Paired axial CT (left) and PSMA PET (right), 18F-PSMA tracer. Acquired on Siemens Biograph mCT Flow 20. Slice 282 of 395. PET matrix 200×200, 4.1 mm in-plane voxel size.
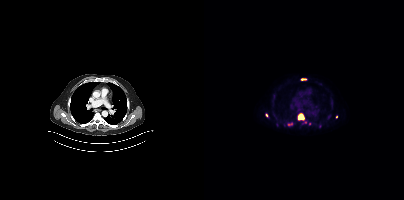
Coordinates are pixels of the whole 404×200 image, on the PET (right) panel. PSMA-avid tumor lesion bounding boxes (partial; 1 more focus not listed):
| # | x0 | y0 | x1 | y1 |
|---|---|---|---|---|
| 1 | 298 | 113 | 304 | 120 |
| 2 | 300 | 78 | 307 | 80 |
| 3 | 288 | 123 | 292 | 125 |
Small PSMA-avid foci (2 to 4 PET voxels across) near (center x, center y): (266, 114); (336, 116).